Technique: Two-panel axial: CT | PSMA PET, 18F tracer. acquired on Siemens Biograph mCT Flow 20. slice 243 of 427.
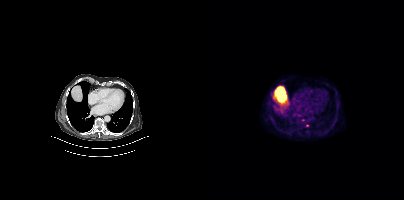
Findings: Only PSMA-avid lesion pieces thinner than 2 PET voxels on this slice (not listed).